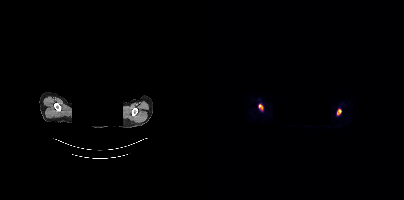
Technique: Paired axial CT (left) and PSMA PET (right), 18F tracer. acquired on Siemens Biograph mCT Flow 20. slice position z = 296 mm. PET matrix 200×200, 4.1 mm in-plane voxel size.
Note: A rectangular block over the head has been blanked out for de-identification.
Findings: Coordinates are pixels of the whole 404×200 image, on the PET (right) panel. PSMA-avid tumor lesion bounding boxes (x0,y0,x1,y1): [337,109,341,114] [259,104,262,108].